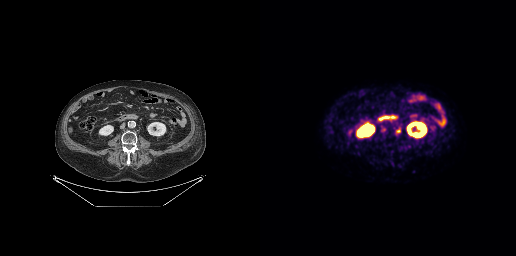
Paired axial CT (left) and PSMA PET (right), 18F tracer.
Coordinates are pixels of the whole 516×256 image, on the PET (right) panel. PSMA-avid tumor lesion bounding boxes:
| # | x0 | y0 | x1 | y1 |
|---|---|---|---|---|
| 1 | 380 | 125 | 386 | 133 |
| 2 | 396 | 128 | 400 | 133 |